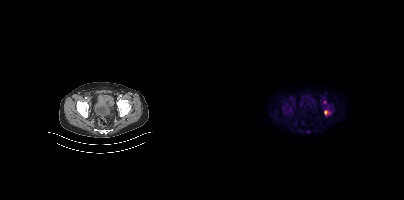
Coordinates are pixels of the whole 404×200 image, on the PET (right) panel. PSMA-avid tumor lesion bounding box (x1, y1, x2, y2): x1=324 y1=110 x2=329 y2=115. Small PSMA-avid focus (2 to 4 PET voxels across) near (center x, center y): (324, 101).